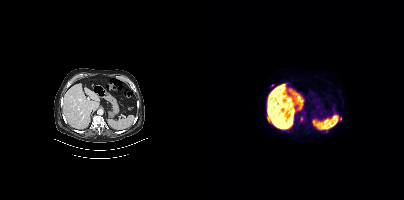
Coordinates are pixels of the whole 404×200 image, on the PET (right) panel. (showing 3 of 4 foci) Small PSMA-avid foci (2 to 4 PET voxels across) near (center x, center y): (301, 119); (340, 119); (326, 131).